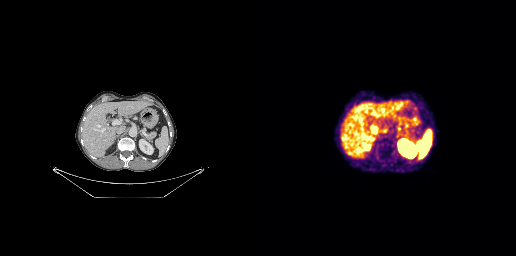
Coordinates are pixels of the whole 516×256 image, on the PET (right) panel. PSMA-avid tumor lesion bounding boxes:
| # | x0 | y0 | x1 | y1 |
|---|---|---|---|---|
| 1 | 381 | 128 | 387 | 133 |
Paired axial CT (left) and PSMA PET (right), 68Ga tracer.